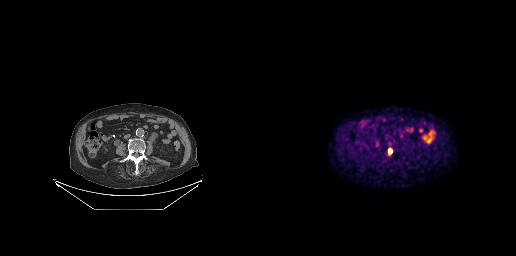
Findings: Coordinates are pixels of the whole 516×256 image, on the PET (right) panel. PSMA-avid tumor lesion bounding box (x0, y0)-(x1, y1): (388, 148)-(392, 154).
- Two-panel axial: CT | PSMA PET, [18F]PSMA-1007 tracer